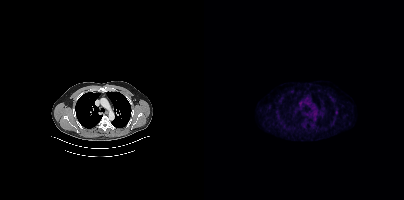
modality: PSMA PET/CT | tracer: [18F]PSMA-1007 | view: axial | PET matrix: 200×200
No PSMA-avid tumor lesions on this slice.